modality: PSMA PET/CT | tracer: 18F-PSMA | view: axial | PET matrix: 200×200
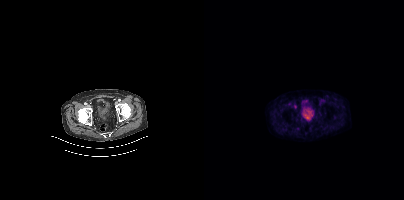
Coordinates are pixels of the whole 404×200 image, on the PET (right) panel. Small PSMA-avid focus (2 to 4 PET voxels across) near (center x, center y): (295, 106).